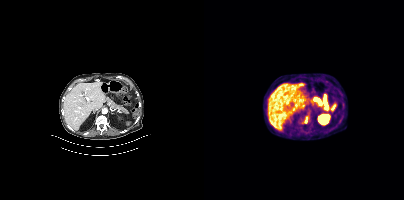
- Two-panel axial: CT | PSMA PET, 18F-PSMA tracer
- slice 219 of 397
Findings: Coordinates are pixels of the whole 404×200 image, on the PET (right) panel. PSMA-avid tumor lesion bounding box (x0, y0)-(x1, y1): (304, 116)-(308, 123).